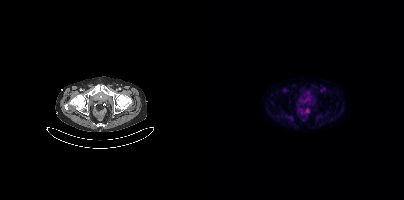
This slice has no annotated PSMA-avid lesion.